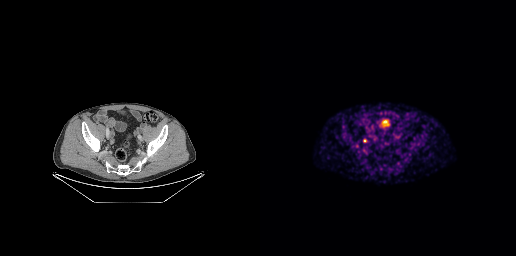
Coordinates are pixels of the whole 516×256 image, on the PET (right) panel. PSMA-avid tumor lesion bounding box (x1, y1, x2, y2): x1=363 y1=138 x2=367 y2=142. Paired axial CT (left) and PSMA PET (right), 18F tracer. Acquired on GE Discovery 690.